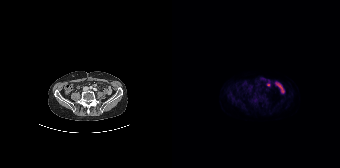
{"modality":"PSMA PET/CT","view":"axial","tracer":"18F","image_size":[340,168],"boxes_on":"pet_panel","coord_format":"x0,y0,x1,y1","psma_avid_lesions":false}